Two-panel axial: CT | PSMA PET, 18F-PSMA tracer. Slice position z = -380 mm.
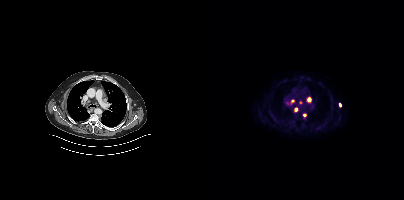
Coordinates are pixels of the whole 404×200 image, on the PET (right) panel. PSMA-avid tumor lesion bounding boxes:
| # | x0 | y0 | x1 | y1 |
|---|---|---|---|---|
| 1 | 307 | 97 | 311 | 102 |
| 2 | 294 | 107 | 297 | 111 |
Small PSMA-avid foci (2 to 4 PET voxels across) near (center x, center y): (292, 101); (340, 104); (304, 115); (300, 102).